Paired axial CT (left) and PSMA PET (right), [18F]PSMA-1007 tracer. Acquired on Siemens Biograph mCT Flow 20.
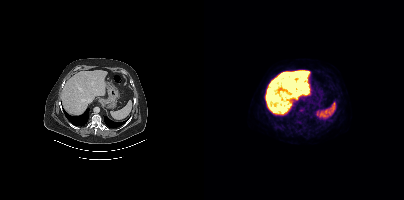
No PSMA-avid tumor lesions on this slice.